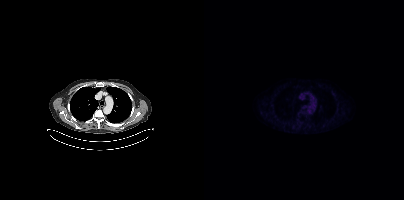
Negative for PSMA-avid disease on this slice.